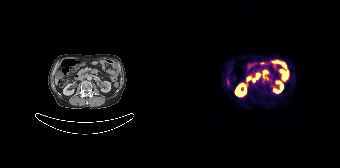
Findings: Coordinates are pixels of the whole 340×168 image, on the PET (right) panel. PSMA-avid tumor lesion bounding box (x1, y1, x2, y2): x1=256 y1=74 x2=259 y2=78. Small PSMA-avid focus (2 to 4 PET voxels across) near (center x, center y): (253, 80).
Technique: Two-panel axial: CT | PSMA PET, 68Ga-PSMA tracer. acquired on Siemens Biograph 64-4R TruePoint. slice 75 of 165. PET matrix 168×168, 4.1 mm in-plane voxel size.